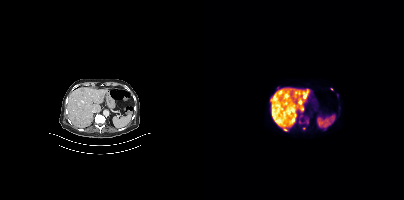
- Paired axial CT (left) and PSMA PET (right), 18F tracer
- acquired on Siemens Biograph mCT Flow 20
- slice 218 of 403
- PET matrix 200×200, 4.1 mm in-plane voxel size
Findings: Coordinates are pixels of the whole 404×200 image, on the PET (right) panel. PSMA-avid tumor lesion bounding boxes (x0,y0,x1,y1): [272,113,275,118] [286,108,289,112] [283,128,287,131]. Small PSMA-avid foci (2 to 4 PET voxels across) near (center x, center y): (282, 111) (307, 89) (304, 128) (331, 88).